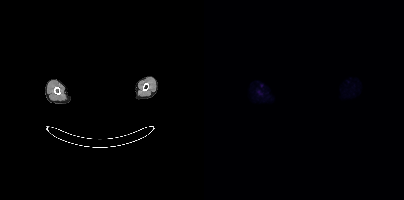
- Two-panel axial: CT | PSMA PET, 18F-PSMA tracer
- a rectangular block over the head has been blanked out for de-identification
Findings: Negative for PSMA-avid disease on this slice.